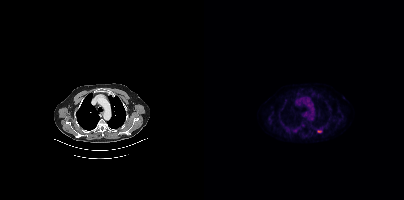
{"image_size":[404,200],"boxes_on":"pet_panel","coord_format":"x0,y0,x1,y1","lesion_bboxes":[[317,130,321,132]],"modality":"PSMA PET/CT","view":"axial","tracer":"18F"}